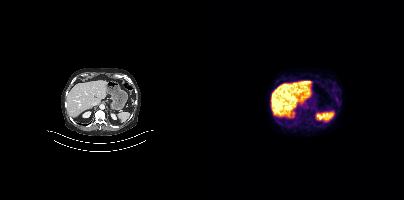
This slice has no annotated PSMA-avid lesion.